modality: PSMA PET/CT | tracer: [18F]PSMA-1007 | view: axial | PET matrix: 200×200
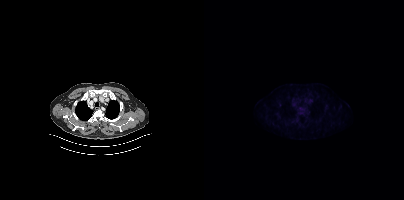
Only PSMA-avid lesion pieces thinner than 2 PET voxels on this slice (not listed).